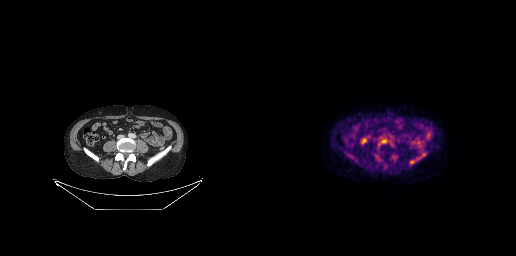
Findings: Coordinates are pixels of the whole 516×256 image, on the PET (right) panel. PSMA-avid tumor lesion bounding box (x1, y1, x2, y2): x1=410 y1=160 x2=414 y2=163. Small PSMA-avid focus (2 to 4 PET voxels across) near (center x, center y): (383, 141).
Technique: Paired axial CT (left) and PSMA PET (right), 18F tracer. acquired on GE Discovery 690. slice position z = -581 mm.